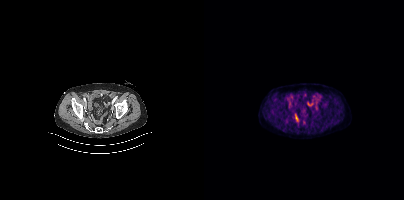
Technique: Left: CT. Right: PSMA PET, same axial level, [18F]PSMA-1007 tracer. acquired on Siemens Biograph mCT Flow 20. PET matrix 200×200, 4.1 mm in-plane voxel size.
Findings: No PSMA-avid tumor lesions on this slice.